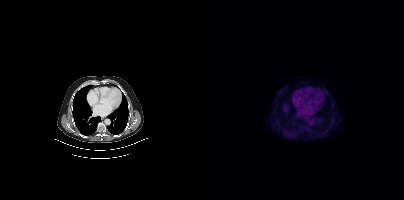
Technique: Paired axial CT (left) and PSMA PET (right), [18F]PSMA-1007 tracer. slice 272 of 401. PET matrix 200×200, 4.1 mm in-plane voxel size.
Findings: No tumor lesions annotated on this slice.